modality: PSMA PET/CT | tracer: 18F | view: axial
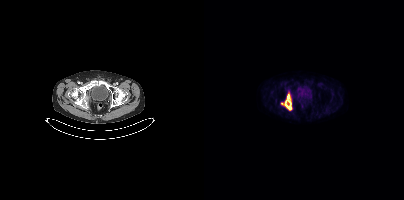
Coordinates are pixels of the whole 404×200 image, on the PET (right) panel. PSMA-avid tumor lesion bounding box (x1, y1, x2, y2): x1=281 y1=93 x2=291 y2=110.